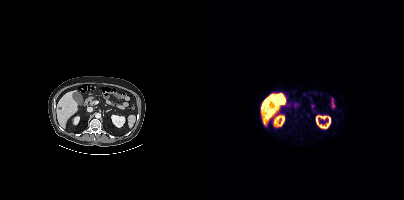
{"modality":"PSMA PET/CT","view":"axial","tracer":"[18F]PSMA-1007","image_size":[404,200],"boxes_on":"pet_panel","coord_format":"x0,y0,x1,y1","psma_avid_lesions":false}